Two-panel axial: CT | PSMA PET, 18F-PSMA tracer. Slice position z = -173 mm. PET matrix 200×200, 4.1 mm in-plane voxel size.
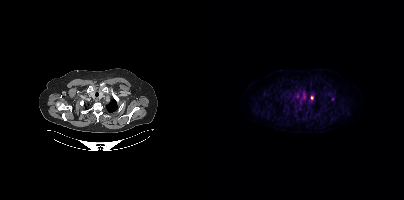
Coordinates are pixels of the whole 404×200 image, on the PET (right) panel. Small PSMA-avid focus (2 to 4 PET voxels across) near (center x, center y): (332, 98).